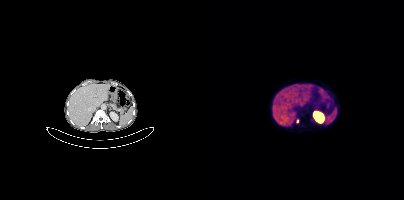
- Left: CT. Right: PSMA PET, same axial level, 68Ga tracer
- acquired on Siemens Biograph mCT Flow 20
- PET matrix 200×200, 4.1 mm in-plane voxel size
Findings: Coordinates are pixels of the whole 404×200 image, on the PET (right) panel. PSMA-avid tumor lesion bounding box (x0, y0)-(x1, y1): (296, 119)-(298, 123).